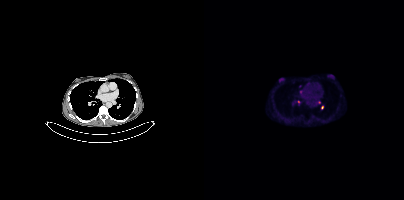
Coordinates are pixels of the whole 404×200 image, on the PET (right) panel. (showing 4 of 7 foci) Small PSMA-avid foci (2 to 4 PET voxels across) near (center x, center y): (300, 86); (300, 91); (299, 102); (322, 107).